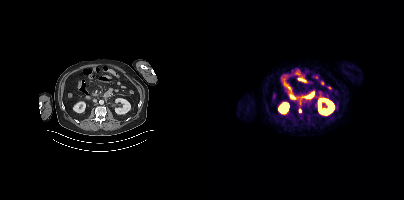
{"modality":"PSMA PET/CT","view":"axial","tracer":"68Ga","image_size":[404,200],"boxes_on":"pet_panel","coord_format":"x0,y0,x1,y1","lesion_bboxes":[],"small_foci_centers":[[299,111]]}